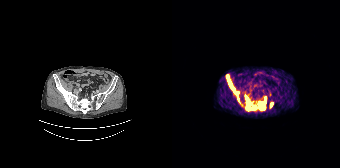
{"modality":"PSMA PET/CT","view":"axial","tracer":"[68Ga]Ga-PSMA-11","image_size":[340,168],"boxes_on":"pet_panel","coord_format":"x0,y0,x1,y1","partial":true,"lesion_bboxes":[[258,97,266,110],[226,75,234,90],[246,99,251,110],[270,103,272,107]],"small_foci_centers":[[253,107],[236,92]]}